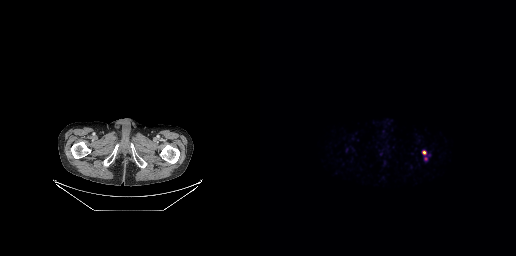
Coordinates are pixels of the whole 516×256 image, on the PET (right) panel. PSMA-avid tumor lesion bounding box (x1, y1, x2, y2): x1=422 y1=151 x2=426 y2=154. Small PSMA-avid focus (2 to 4 PET voxels across) near (center x, center y): (425, 158).
modality: PSMA PET/CT | tracer: 68Ga-PSMA | view: axial